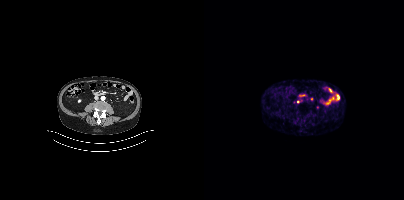
Findings: Coordinates are pixels of the whole 404×200 image, on the PET (right) panel. (showing 1 of 2 foci) Small PSMA-avid focus (2 to 4 PET voxels across) near (center x, center y): (311, 99).
Technique: Paired axial CT (left) and PSMA PET (right), 68Ga-PSMA tracer.